Technique: Paired axial CT (left) and PSMA PET (right), 18F-PSMA tracer. acquired on GE Discovery 690. slice position z = -663 mm.
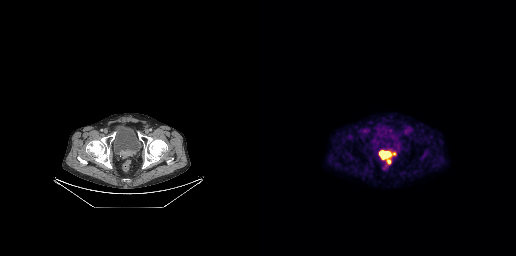
Findings: Coordinates are pixels of the whole 516×256 image, on the PET (right) panel. (showing 2 of 3 foci) PSMA-avid tumor lesion bounding boxes (x1, y1, x2, y2): x1=379 y1=150 x2=391 y2=159 / x1=386 y1=160 x2=391 y2=164.